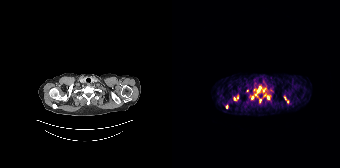
Coordinates are pixels of the whole 340×168 image, on the PET (right) panel. (showing 11 of 13 foci) PSMA-avid tumor lesion bounding box (x1, y1, x2, y2): x1=255 y1=86 x2=261 y2=95. Small PSMA-avid foci (2 to 4 PET voxels across) near (center x, center y): (268, 97); (252, 97); (235, 98); (264, 89); (226, 106); (260, 100); (237, 97); (285, 98); (287, 102); (247, 90).